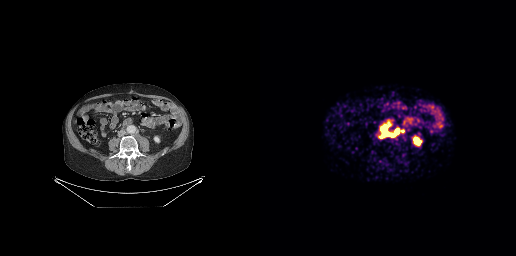
{"modality":"PSMA PET/CT","view":"axial","tracer":"68Ga","image_size":[516,256],"boxes_on":"pet_panel","coord_format":"x0,y0,x1,y1","lesion_bboxes":[[381,126,394,137],[400,129,404,133],[395,129,398,133]]}